Technique: Two-panel axial: CT | PSMA PET, [68Ga]Ga-PSMA-11 tracer. PET matrix 256×256, 2.7 mm in-plane voxel size.
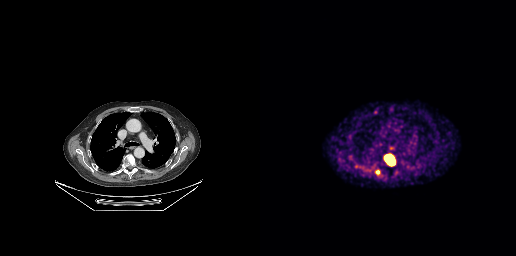
Findings: Coordinates are pixels of the whole 516×256 image, on the PET (right) panel. PSMA-avid tumor lesion bounding boxes (x1, y1, x2, y2): x1=383 y1=154 x2=395 y2=165 / x1=375 y1=169 x2=380 y2=175 / x1=395 y1=171 x2=398 y2=175. Small PSMA-avid foci (2 to 4 PET voxels across) near (center x, center y): (375, 112) / (350, 156).